A rectangle over the head was blacked out to remove identifiable facial features.
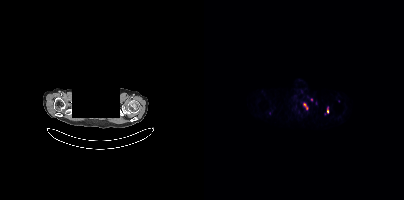
Coordinates are pixels of the whole 404×200 image, on the PET (right) panel. (showing 2 of 4 foci) PSMA-avid tumor lesion bounding boxes (x1, y1, x2, y2): x1=327 y1=107 x2=328 y2=112 / x1=304 y1=104 x2=307 y2=108.